Technique: Paired axial CT (left) and PSMA PET (right), [68Ga]Ga-PSMA-11 tracer. acquired on Siemens Biograph 64-4R TruePoint. slice position z = -186 mm.
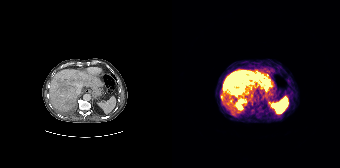
Findings: Coordinates are pixels of the whole 340×168 image, on the PET (right) panel. PSMA-avid tumor lesion bounding boxes (x0,y0,x1,y1): [223,72,243,94], [239,70,253,82], [256,72,265,80], [265,83,269,87]. Small PSMA-avid foci (2 to 4 PET voxels across) near (center x, center y): (227, 78), (256, 81), (261, 84), (251, 80).